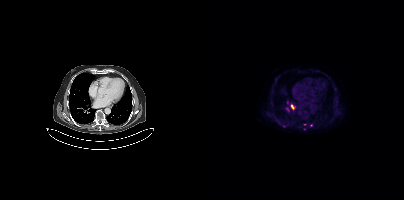
Findings: Coordinates are pixels of the whole 404×200 image, on the PET (right) panel. (showing 2 of 3 foci) Small PSMA-avid foci (2 to 4 PET voxels across) near (center x, center y): (311, 125) (304, 128).
Technique: Left: CT. Right: PSMA PET, same axial level, [18F]PSMA-1007 tracer.